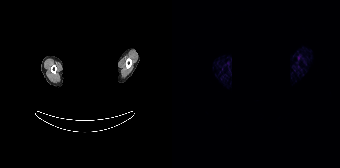
Negative for PSMA-avid disease on this slice. The head region is masked for de-identification. Paired axial CT (left) and PSMA PET (right), [68Ga]Ga-PSMA-11 tracer. PET matrix 168×168, 4.1 mm in-plane voxel size.